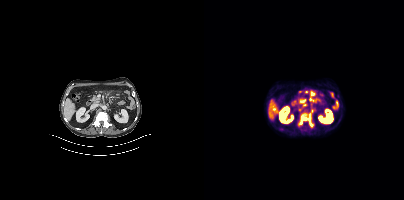
Coordinates are pixels of the whole 404×200 image, on the PET (right) panel. (showing 1 of 3 foci) PSMA-avid tumor lesion bounding box (x0,y0,x1,y1): [298,113,314,127]. Paired axial CT (left) and PSMA PET (right), 18F-PSMA tracer. Slice 193 of 405.